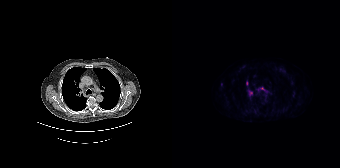
Findings: Coordinates are pixels of the whole 340×168 image, on the PET (right) panel. (showing 2 of 3 foci) Small PSMA-avid foci (2 to 4 PET voxels across) near (center x, center y): (262, 88) / (251, 92).
- Two-panel axial: CT | PSMA PET, 18F tracer
- slice position z = -782 mm